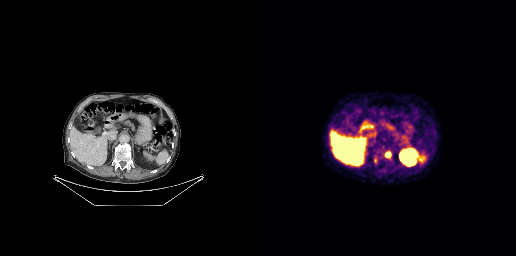
Findings: Coordinates are pixels of the whole 516×256 image, on the PET (right) panel. PSMA-avid tumor lesion bounding boxes (x1, y1, x2, y2): x1=373 y1=155 x2=379 y2=162; x1=385 y1=152 x2=391 y2=158.
- Two-panel axial: CT | PSMA PET, 18F-PSMA tracer
- acquired on GE Discovery 690